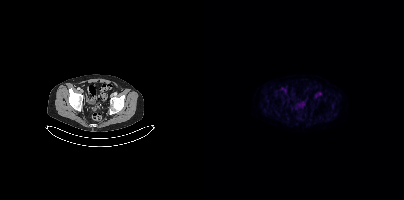
Technique: Two-panel axial: CT | PSMA PET, 18F-PSMA tracer.
Findings: Negative for PSMA-avid disease on this slice.